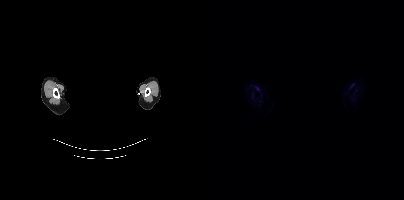
No tumor lesions annotated on this slice.
Facial anatomy redacted by setting a rectangular region of the head to black.